modality: PSMA PET/CT | tracer: 18F | view: axial | PET matrix: 200×200
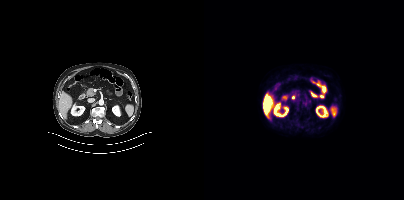
This slice has no annotated PSMA-avid lesion.